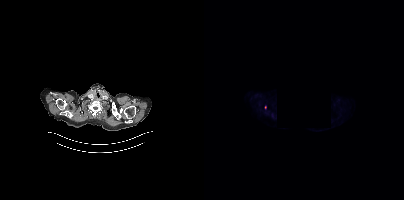
Coordinates are pixels of the whole 404×200 image, on the PET (right) panel. Small PSMA-avid focus (2 to 4 PET voxels across) near (center x, center y): (265, 107). A rectangular privacy mask was applied before release. Paired axial CT (left) and PSMA PET (right), [18F]PSMA-1007 tracer. Slice 321 of 383. PET matrix 200×200, 4.1 mm in-plane voxel size.